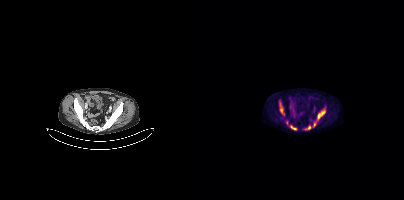
- Left: CT. Right: PSMA PET, same axial level, 18F-PSMA tracer
- acquired on Siemens Biograph mCT Flow 20
Findings: Coordinates are pixels of the whole 404×200 image, on the PET (right) panel. (showing 6 of 7 foci) PSMA-avid tumor lesion bounding boxes (x0, y0)-(x1, y1): (317, 108)-(325, 119) / (279, 102)-(284, 114) / (290, 125)-(297, 130). Small PSMA-avid foci (2 to 4 PET voxels across) near (center x, center y): (309, 127) / (314, 124) / (286, 122).